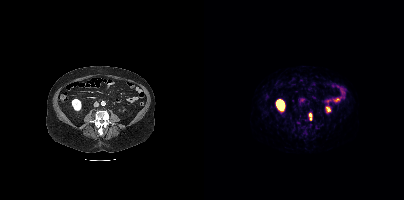
Findings: Coordinates are pixels of the whole 404×200 image, on the PET (right) panel. PSMA-avid tumor lesion bounding box (x0,y0,x1,y1): [309,113,312,120].
Technique: Paired axial CT (left) and PSMA PET (right), 68Ga tracer. PET matrix 200×200, 4.1 mm in-plane voxel size.